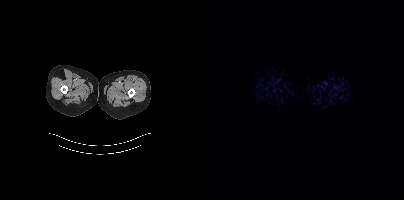
- Left: CT. Right: PSMA PET, same axial level, [18F]PSMA-1007 tracer
- acquired on Siemens Biograph mCT Flow 20
- slice 5 of 413
Findings: No tumor lesions annotated on this slice.